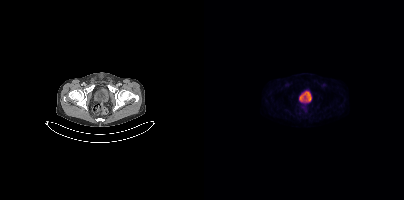
- Two-panel axial: CT | PSMA PET, 18F tracer
Findings: No tumor lesions annotated on this slice.